Paired axial CT (left) and PSMA PET (right), 68Ga tracer. Acquired on GE Discovery 690. PET matrix 256×256, 2.7 mm in-plane voxel size.
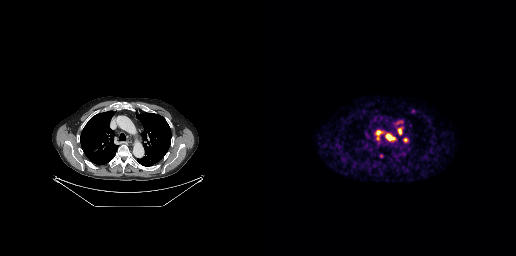
Coordinates are pixels of the whole 516×256 image, on the PET (right) panel. PSMA-avid tumor lesion bounding boxes (x1, y1, x2, y2): x1=376 y1=130 x2=381 y2=138 | x1=398 y1=128 x2=402 y2=134 | x1=386 y1=135 x2=393 y2=139. Small PSMA-avid focus (2 to 4 PET voxels across) near (center x, center y): (405, 140).